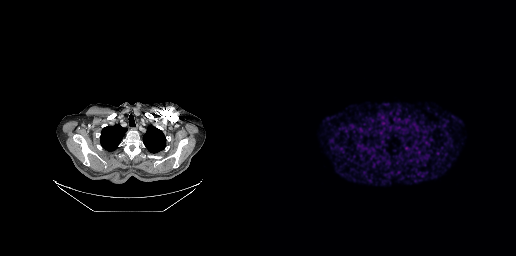
{"modality":"PSMA PET/CT","view":"axial","tracer":"68Ga","image_size":[516,256],"boxes_on":"pet_panel","coord_format":"x0,y0,x1,y1","psma_avid_lesions":false}